modality: PSMA PET/CT | tracer: 18F | view: axial | PET matrix: 200×200
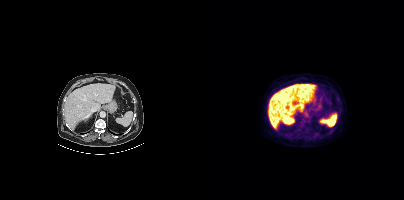
No tumor lesions annotated on this slice.